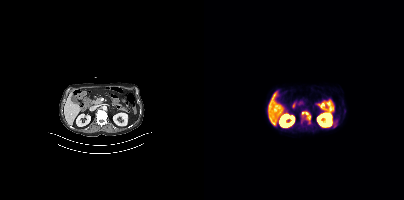
Left: CT. Right: PSMA PET, same axial level, 18F tracer. Acquired on Siemens Biograph mCT Flow 20. Slice position z = -1285 mm. Coordinates are pixels of the whole 404×200 image, on the PET (right) panel. PSMA-avid tumor lesion bounding boxes (x0,y0,x1,y1): [301,112,310,120] [343,111,345,115].